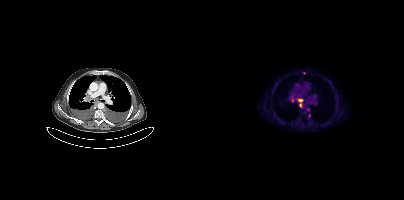
modality: PSMA PET/CT | tracer: [18F]PSMA-1007 | view: axial | PET matrix: 200×200
Coordinates are pixels of the whole 404×200 image, on the PET (right) panel. (showing 4 of 5 foci) PSMA-avid tumor lesion bounding box (x0,y0,x1,y1): [298,99,302,106]. Small PSMA-avid foci (2 to 4 PET voxels across) near (center x, center y): (292, 100), (308, 109), (309, 115).